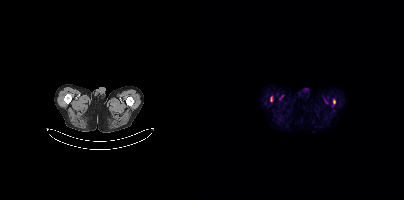
Coordinates are pixels of the whole 404×200 image, on the PET (right) panel. PSMA-avid tumor lesion bounding box (x0,y0,x1,y1): [270,96,272,101]. Small PSMA-avid focus (2 to 4 PET voxels across) near (center x, center y): (334, 101).